- Paired axial CT (left) and PSMA PET (right), [18F]PSMA-1007 tracer
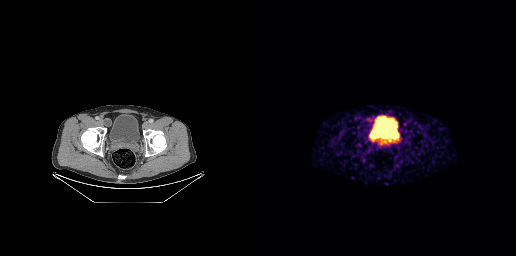
Findings: Coordinates are pixels of the whole 516×256 image, on the PET (right) panel. PSMA-avid tumor lesion bounding boxes (x0, y0)-(x1, y1): (372, 133)-(386, 144) | (390, 135)-(395, 140).